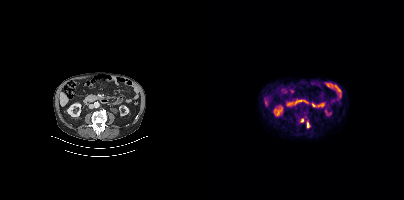
{"modality":"PSMA PET/CT","view":"axial","tracer":"18F-PSMA","image_size":[404,200],"boxes_on":"pet_panel","coord_format":"x0,y0,x1,y1","lesion_bboxes":[[307,122,309,127]],"small_foci_centers":[[302,120]]}